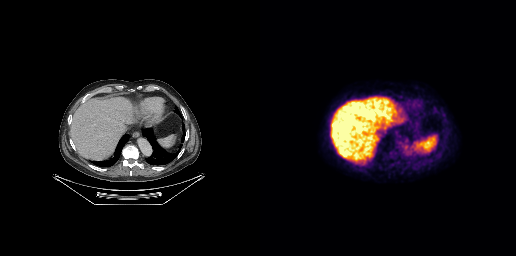
Left: CT. Right: PSMA PET, same axial level, 18F-PSMA tracer. Acquired on GE Discovery 690. Slice position z = -384 mm. PET matrix 256×256, 2.7 mm in-plane voxel size. No tumor lesions annotated on this slice.